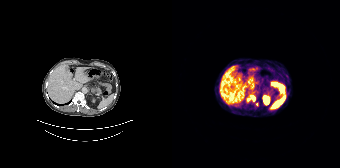
Technique: Paired axial CT (left) and PSMA PET (right), 68Ga-PSMA tracer. acquired on Siemens Biograph 64-4R TruePoint.
Findings: Coordinates are pixels of the whole 340×168 image, on the PET (right) panel. (showing 1 of 2 foci) PSMA-avid tumor lesion bounding box (x1, y1, x2, y2): x1=247 y1=95 x2=255 y2=101.